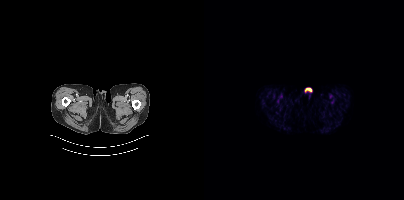
Findings: No tumor lesions annotated on this slice.
- Two-panel axial: CT | PSMA PET, 18F tracer
- acquired on Siemens Biograph mCT Flow 20
- slice position z = -1013 mm
- PET matrix 200×200, 4.1 mm in-plane voxel size